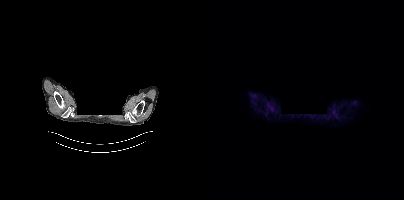
Negative for PSMA-avid disease on this slice.
deidentification: rectangular block over head set to black | modality: PSMA PET/CT | tracer: 18F-PSMA | view: axial